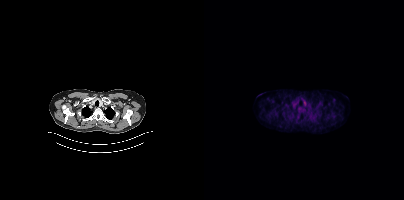
{"image_size":[404,200],"boxes_on":"pet_panel","coord_format":"x0,y0,x1,y1","lesion_bboxes":[],"small_foci_centers":[[276,113]],"modality":"PSMA PET/CT","view":"axial","tracer":"[18F]PSMA-1007"}